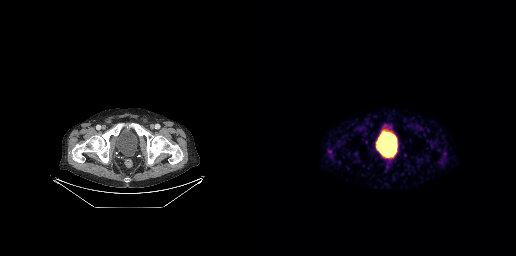
Paired axial CT (left) and PSMA PET (right), [68Ga]Ga-PSMA-11 tracer. Acquired on GE Discovery 690. Negative for PSMA-avid disease on this slice.